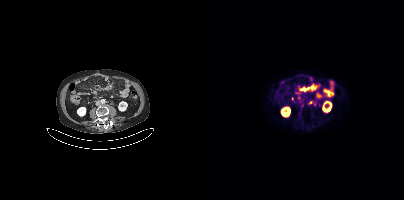
Technique: Two-panel axial: CT | PSMA PET, 18F-PSMA tracer. slice 157 of 395.
Findings: Coordinates are pixels of the whole 404×200 image, on the PET (right) panel. (showing 6 of 7 foci) PSMA-avid tumor lesion bounding box (x0, y0)-(x1, y1): (307, 85)-(315, 90). Small PSMA-avid foci (2 to 4 PET voxels across) near (center x, center y): (296, 93) | (302, 106) | (310, 102) | (292, 98) | (304, 89).